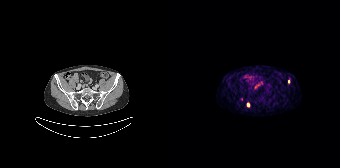
{"modality":"PSMA PET/CT","view":"axial","tracer":"68Ga","image_size":[340,168],"boxes_on":"pet_panel","coord_format":"x0,y0,x1,y1","partial":true,"lesion_bboxes":[[246,102,249,107]],"small_foci_centers":[[288,81]]}